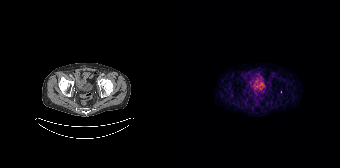
Only PSMA-avid lesion pieces thinner than 2 PET voxels on this slice (not listed).